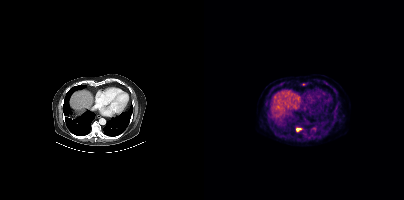
modality: PSMA PET/CT | tracer: [18F]PSMA-1007 | view: axial
Coordinates are pixels of the whole 404×200 image, on the PET (right) panel. (showing 1 of 2 foci) PSMA-avid tumor lesion bounding box (x1, y1, x2, y2): x1=296 y1=128 x2=301 y2=131.